Left: CT. Right: PSMA PET, same axial level, [18F]PSMA-1007 tracer.
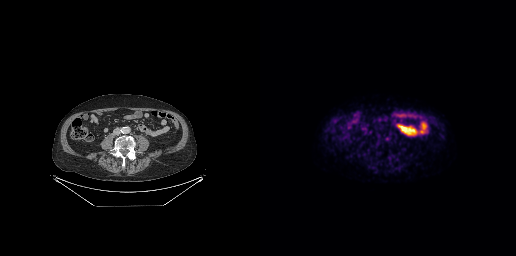
No tumor lesions annotated on this slice.